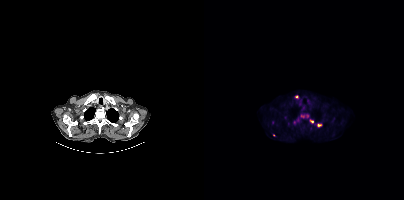
{"modality":"PSMA PET/CT","view":"axial","tracer":"18F","image_size":[404,200],"boxes_on":"pet_panel","coord_format":"x0,y0,x1,y1","partial":true,"lesion_bboxes":[[301,114,309,118],[293,120,297,124],[317,124,321,126]],"small_foci_centers":[[311,121],[297,97],[303,107],[273,134]]}